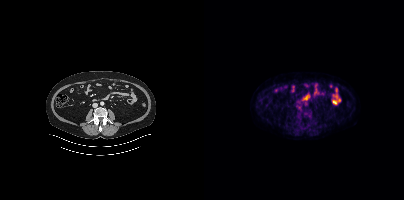
No PSMA-avid tumor lesions on this slice.